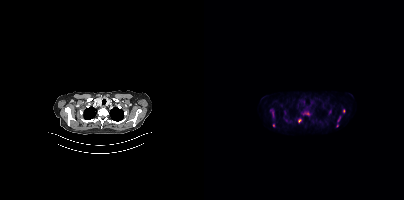
Coordinates are pixels of the whole 404×200 image, on the PET (right) panel. (showing 7 of 8 foci) Small PSMA-avid foci (2 to 4 PET voxels across) near (center x, center y): (299, 120); (344, 110); (307, 113); (273, 125); (337, 125); (329, 112); (339, 116).